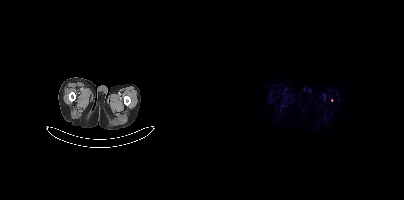
Two-panel axial: CT | PSMA PET, [18F]PSMA-1007 tracer. Slice position z = -890 mm. PET matrix 200×200, 4.1 mm in-plane voxel size. Coordinates are pixels of the whole 404×200 image, on the PET (right) panel. Small PSMA-avid focus (2 to 4 PET voxels across) near (center x, center y): (331, 100).